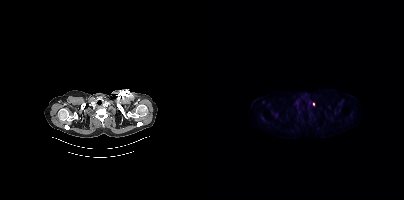
{"image_size":[404,200],"boxes_on":"pet_panel","coord_format":"x0,y0,x1,y1","lesion_bboxes":[],"small_foci_centers":[[313,104]],"modality":"PSMA PET/CT","view":"axial","tracer":"18F"}